Left: CT. Right: PSMA PET, same axial level, [18F]PSMA-1007 tracer. Acquired on GE Discovery 690. Slice position z = -237 mm.
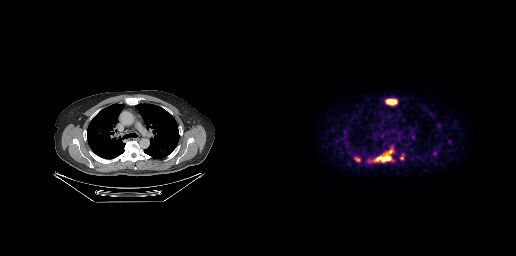
Coordinates are pixels of the whole 516×256 image, on the PET (right) panel. PSMA-avid tumor lesion bounding boxes (x0, y0)-(x1, y1): (374, 148)-(393, 162) / (386, 99)-(397, 105) / (354, 157)-(360, 162). Small PSMA-avid focus (2 to 4 PET voxels across) near (center x, center y): (401, 158).